modality: PSMA PET/CT | tracer: [18F]PSMA-1007 | view: axial
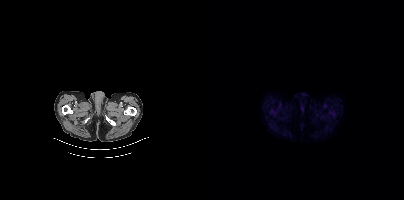
No PSMA-avid tumor lesions on this slice.